Two-panel axial: CT | PSMA PET, [18F]PSMA-1007 tracer. Slice 183 of 389. PET matrix 200×200, 4.1 mm in-plane voxel size.
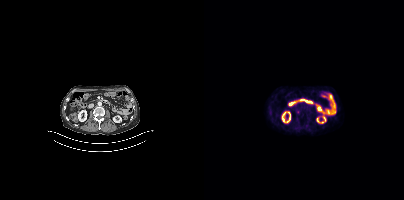
Coordinates are pixels of the whole 404×200 image, on the PET (right) panel. Small PSMA-avid focus (2 to 4 PET voxels across) near (center x, center y): (298, 111).